Technique: Left: CT. Right: PSMA PET, same axial level, 18F tracer.
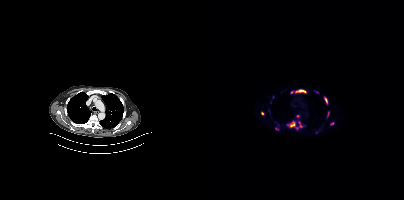
Findings: Coordinates are pixels of the whole 404×200 image, on the PET (right) panel. (showing 8 of 11 foci) PSMA-avid tumor lesion bounding boxes (x1, y1, x2, y2): x1=287 y1=121 x2=302 y2=129 / x1=295 y1=89 x2=306 y2=93 / x1=324 y1=96 x2=327 y2=104 / x1=327 y1=112 x2=329 y2=116. Small PSMA-avid foci (2 to 4 PET voxels across) near (center x, center y): (262, 113) / (331, 123) / (298, 116) / (291, 92).